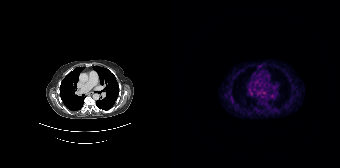
Findings: Only PSMA-avid lesion pieces thinner than 2 PET voxels on this slice (not listed).
Technique: Paired axial CT (left) and PSMA PET (right), 68Ga-PSMA tracer. PET matrix 168×168, 4.1 mm in-plane voxel size.